Technique: Two-panel axial: CT | PSMA PET, 18F tracer. slice 267 of 401. PET matrix 200×200, 4.1 mm in-plane voxel size.
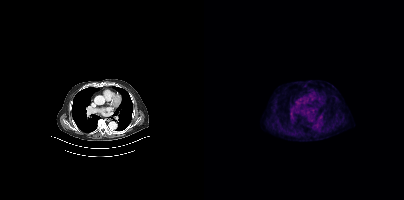
Findings: Negative for PSMA-avid disease on this slice.